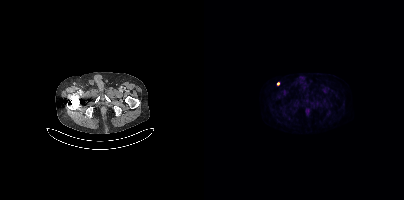
{"modality":"PSMA PET/CT","view":"axial","tracer":"[18F]PSMA-1007","image_size":[404,200],"boxes_on":"pet_panel","coord_format":"x0,y0,x1,y1","lesion_bboxes":[],"small_foci_centers":[[278,83]]}